Paired axial CT (left) and PSMA PET (right), 68Ga-PSMA tracer. PET matrix 168×168, 4.1 mm in-plane voxel size.
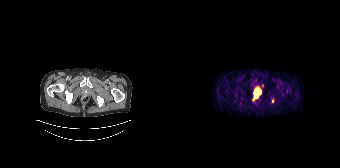
Coordinates are pixels of the whole 340×168 image, on the PET (right) panel. Small PSMA-avid foci (2 to 4 PET voxels across) near (center x, center y): (272, 101) / (286, 90).